Technique: Two-panel axial: CT | PSMA PET, 18F-PSMA tracer. slice position z = -1011 mm. PET matrix 168×168, 4.1 mm in-plane voxel size.
Note: An anonymization step blacked out a rectangle in this scan.
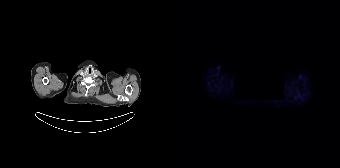
Findings: This slice has no annotated PSMA-avid lesion.